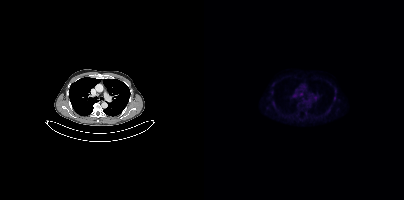
Coordinates are pixels of the whole 404×200 image, on the PET (right) panel. Small PSMA-avid focus (2 to 4 PET voxels across) near (center x, center y): (301, 93).